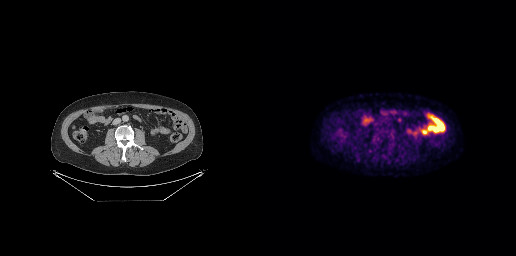
No tumor lesions annotated on this slice.
modality: PSMA PET/CT | tracer: 18F-PSMA | view: axial